modality: PSMA PET/CT | tracer: [18F]PSMA-1007 | view: axial | PET matrix: 256×256
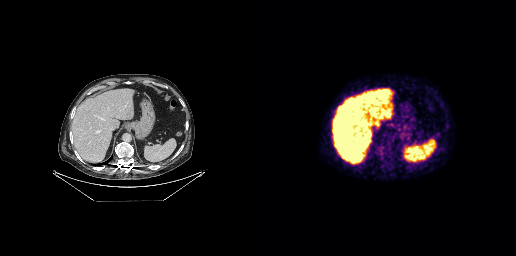
No tumor lesions annotated on this slice.